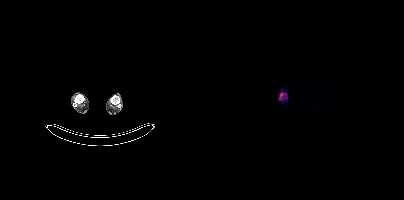
- Two-panel axial: CT | PSMA PET, [18F]PSMA-1007 tracer
- slice position z = -1813 mm
- PET matrix 200×200, 4.1 mm in-plane voxel size
Findings: Coordinates are pixels of the whole 404×200 image, on the PET (right) panel. (showing 1 of 2 foci) PSMA-avid tumor lesion bounding box (x1, y1, x2, y2): x1=279 y1=93 x2=283 y2=99.